Paired axial CT (left) and PSMA PET (right), 18F tracer.
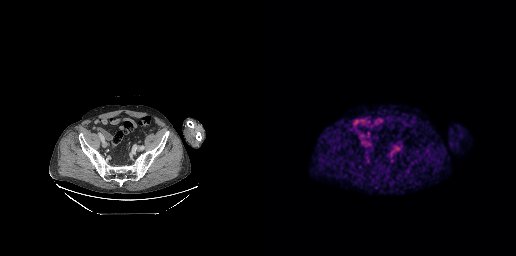
Only PSMA-avid lesion pieces thinner than 2 PET voxels on this slice (not listed).